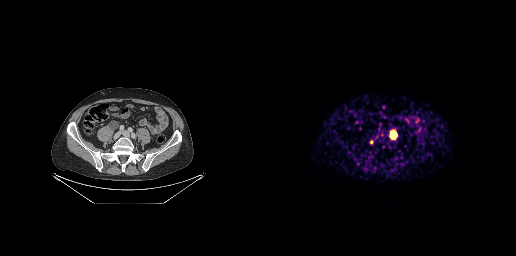
Coordinates are pixels of the whole 516×256 image, on the PET (right) panel. PSMA-avid tumor lesion bounding boxes (x1, y1, x2, y2): x1=391 y1=132 x2=396 y2=137 / x1=370 y1=140 x2=373 y2=144. Left: CT. Right: PSMA PET, same axial level, 68Ga tracer. Slice position z = -796 mm. PET matrix 256×256, 2.7 mm in-plane voxel size.